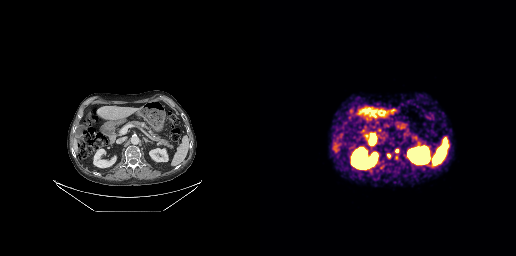
Coordinates are pixels of the whole 516×256 image, on the PET (right) panel. PSMA-avid tumor lesion bounding box (x0, y0)-(x1, y1): (387, 153)-(390, 158). Small PSMA-avid foci (2 to 4 PET voxels across) near (center x, center y): (397, 150) / (396, 157).